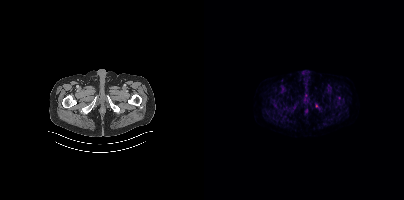
{"modality":"PSMA PET/CT","view":"axial","tracer":"[18F]PSMA-1007","image_size":[404,200],"boxes_on":"pet_panel","coord_format":"x0,y0,x1,y1","psma_avid_lesions":false}